- Two-panel axial: CT | PSMA PET, [18F]PSMA-1007 tracer
- acquired on Siemens Biograph mCT Flow 20
- slice position z = 57 mm
- PET matrix 200×200, 4.1 mm in-plane voxel size
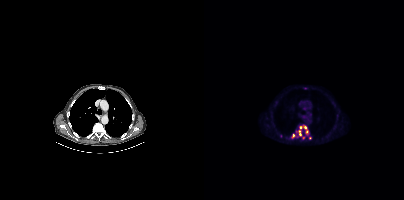
Findings: Coordinates are pixels of the whole 404×200 image, on the PET (right) panel. (showing 5 of 7 foci) PSMA-avid tumor lesion bounding box (x1, y1, x2, y2): x1=298 y1=130 x2=304 y2=139. Small PSMA-avid foci (2 to 4 PET voxels across) near (center x, center y): (304, 127) / (307, 132) / (300, 127) / (280, 136).